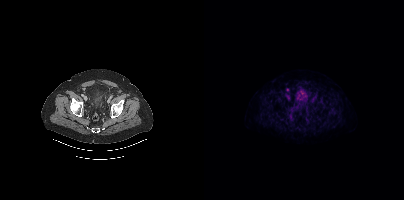
Technique: Left: CT. Right: PSMA PET, same axial level, [18F]PSMA-1007 tracer. acquired on Siemens Biograph mCT Flow 20. PET matrix 200×200, 4.1 mm in-plane voxel size.
Findings: Coordinates are pixels of the whole 404×200 image, on the PET (right) panel. Small PSMA-avid focus (2 to 4 PET voxels across) near (center x, center y): (287, 89).